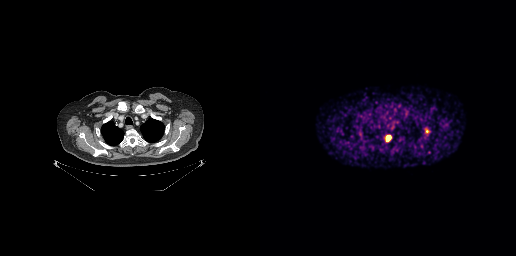
Findings: Coordinates are pixels of the whole 516×256 image, on the PET (right) panel. PSMA-avid tumor lesion bounding box (x0,y0,x1,y1): [386,135,390,141]. Small PSMA-avid focus (2 to 4 PET voxels across) near (center x, center y): (427, 131).
Technique: Left: CT. Right: PSMA PET, same axial level, 68Ga-PSMA tracer. slice 218 of 263.